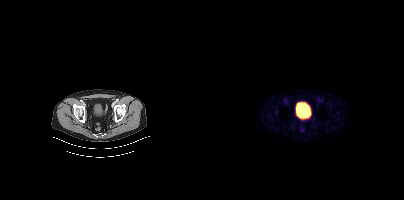
- Two-panel axial: CT | PSMA PET, 68Ga tracer
- slice 75 of 407
- PET matrix 200×200, 4.1 mm in-plane voxel size
Findings: This slice has no annotated PSMA-avid lesion.